A rectangular block over the head has been blanked out for de-identification.
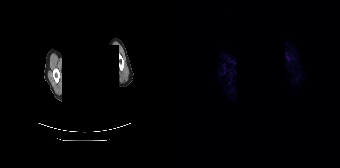
Negative for PSMA-avid disease on this slice.